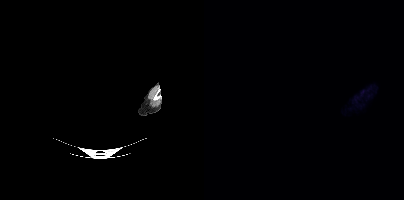
Findings: No PSMA-avid tumor lesions on this slice.
- a rectangle over the head was blacked out to remove identifiable facial features
- Left: CT. Right: PSMA PET, same axial level, 18F-PSMA tracer
- slice position z = 366 mm